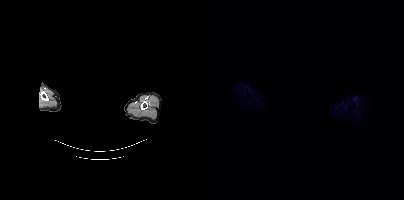
Head region blanked for anonymization (face removed).
This slice has no annotated PSMA-avid lesion.